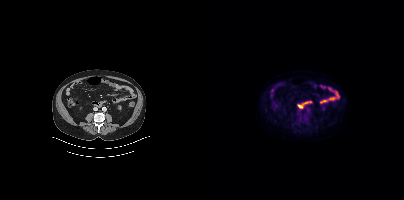
modality: PSMA PET/CT | tracer: [18F]PSMA-1007 | view: axial
No tumor lesions annotated on this slice.